modality: PSMA PET/CT | tracer: 68Ga | view: axial | PET matrix: 200×200
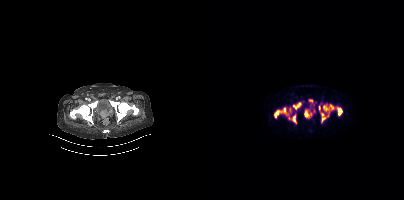
No tumor lesions annotated on this slice.